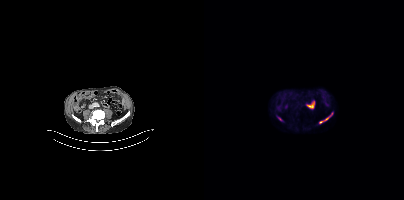
Coordinates are pixels of the whole 404×200 image, on the PET (right) panel. PSMA-avid tumor lesion bounding boxes:
| # | x0 | y0 | x1 | y1 |
|---|---|---|---|---|
| 1 | 319 | 112 | 333 | 123 |
| 2 | 278 | 117 | 282 | 120 |
Two-panel axial: CT | PSMA PET, [18F]PSMA-1007 tracer. Acquired on Siemens Biograph mCT Flow 20. Slice 138 of 375.